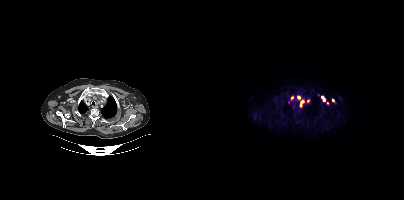
Two-panel axial: CT | PSMA PET, 18F-PSMA tracer. Acquired on Siemens Biograph mCT Flow 20. Slice 331 of 413. Coordinates are pixels of the whole 404×200 image, on the PET (right) panel. PSMA-avid tumor lesion bounding boxes (x1, y1, x2, y2): x1=297 y1=96 x2=304 y2=107 | x1=321 y1=96 x2=325 y2=101. Small PSMA-avid foci (2 to 4 PET voxels across) near (center x, center y): (292, 97) | (308, 100) | (333, 100) | (289, 101) | (327, 102).